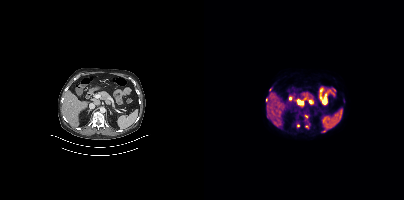
{"modality":"PSMA PET/CT","view":"axial","tracer":"[18F]PSMA-1007","image_size":[404,200],"boxes_on":"pet_panel","coord_format":"x0,y0,x1,y1","partial":true,"lesion_bboxes":[]}